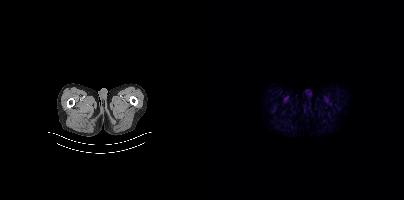
No tumor lesions annotated on this slice.